Technique: Two-panel axial: CT | PSMA PET, 68Ga-PSMA tracer. PET matrix 200×200, 4.1 mm in-plane voxel size.
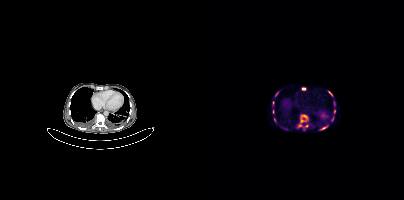
Findings: Coordinates are pixels of the whole 404×200 image, on the PET (right) panel. (showing 11 of 13 foci) PSMA-avid tumor lesion bounding boxes (x1, y1, x2, y2): x1=301 y1=115 x2=307 y2=122 | x1=320 y1=126 x2=327 y2=129 | x1=328 y1=91 x2=332 y2=96. Small PSMA-avid foci (2 to 4 PET voxels across) near (center x, center y): (303, 88) | (276, 93) | (334, 111) | (273, 111) | (332, 118) | (300, 125) | (274, 120) | (306, 125).